- an anonymization step blacked out a rectangle in this scan
- Left: CT. Right: PSMA PET, same axial level, 18F-PSMA tracer
- acquired on GE Discovery 690
- slice position z = -104 mm
- PET matrix 256×256, 2.7 mm in-plane voxel size
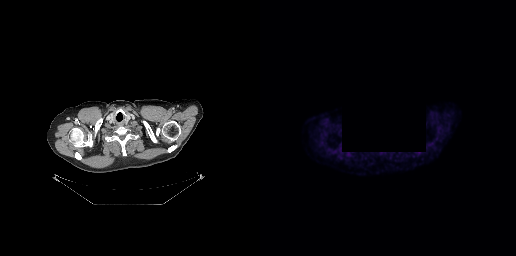
Findings: No PSMA-avid tumor lesions on this slice.